- Two-panel axial: CT | PSMA PET, [18F]PSMA-1007 tracer
- slice 273 of 393
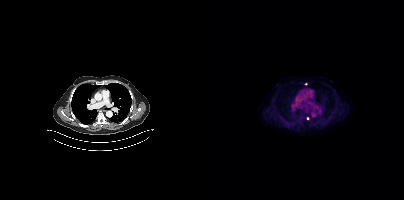
Findings: Coordinates are pixels of the whole 404×200 image, on the PET (right) panel. Small PSMA-avid foci (2 to 4 PET voxels across) near (center x, center y): (306, 83) (307, 118).